modality: PSMA PET/CT | tracer: 68Ga-PSMA | view: axial
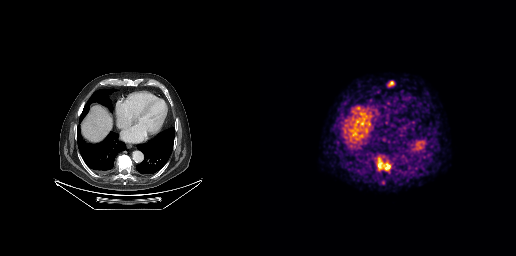
Coordinates are pixels of the whole 516×256 image, on the PET (right) panel. PSMA-avid tumor lesion bounding boxes (x1, y1, x2, y2): x1=377 y1=157 x2=390 y2=170 | x1=389 y1=81 x2=393 y2=85.